Technique: Left: CT. Right: PSMA PET, same axial level, 18F-PSMA tracer. slice 173 of 401.
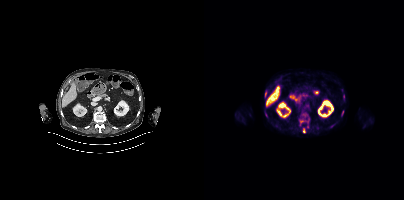
Findings: Coordinates are pixels of the whole 404×200 image, on the PET (right) panel. (showing 2 of 3 foci) PSMA-avid tumor lesion bounding box (x0, y0)-(x1, y1): (265, 92)-(266, 96). Small PSMA-avid focus (2 to 4 PET voxels across) near (center x, center y): (304, 130).